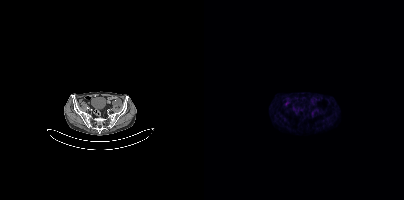
modality: PSMA PET/CT | tracer: [18F]PSMA-1007 | view: axial
No tumor lesions annotated on this slice.